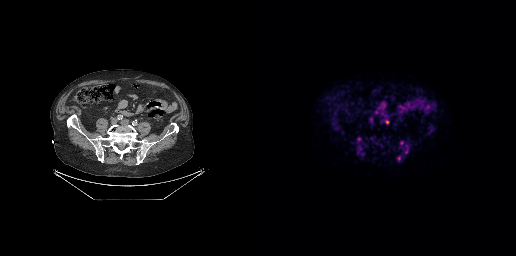
Coordinates are pixels of the whole 516×256 image, on the PET (right) panel. PSMA-avid tumor lesion bounding boxes (x0,y0,x1,y1): [397,156,400,160], [405,148,408,153]. Small PSMA-avid foci (2 to 4 PET voxels across) near (center x, center y): (401, 142), (406, 145), (358, 138).